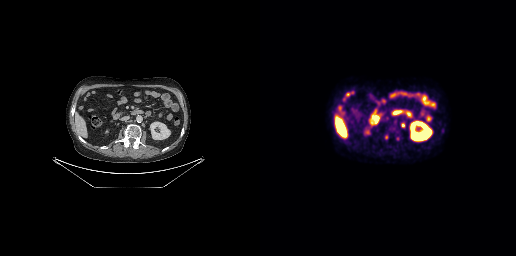
{"image_size":[516,256],"boxes_on":"pet_panel","coord_format":"x0,y0,x1,y1","lesion_bboxes":[[385,135,388,139],[401,123,404,127]],"small_foci_centers":[[395,121],[397,139],[393,128]],"modality":"PSMA PET/CT","view":"axial","tracer":"[18F]PSMA-1007"}